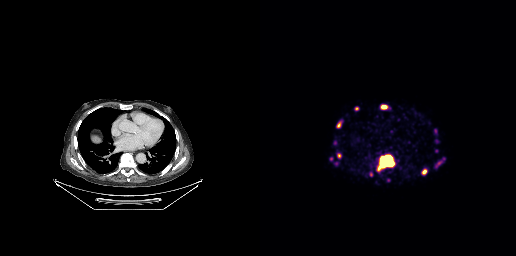
Coordinates are pixels of the whole 516×256 image, on the PET (right) panel. PSMA-avid tumor lesion bounding boxes (x0, y0)-(x1, y1): (380, 155)-(393, 167) | (437, 160)-(443, 165) | (422, 169)-(426, 174) | (337, 123)-(340, 127) | (370, 172)-(372, 176) | (382, 106)-(386, 108). Small PSMA-avid foci (2 to 4 PET voxels across) near (center x, center y): (338, 155) | (356, 108) | (435, 130).